Technique: Left: CT. Right: PSMA PET, same axial level, 18F tracer. acquired on Siemens Biograph mCT Flow 20. slice 73 of 403.
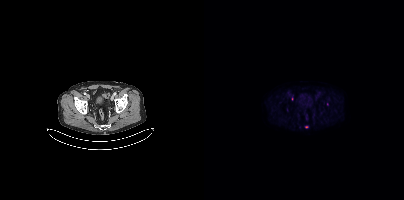
Findings: Only PSMA-avid lesion pieces thinner than 2 PET voxels on this slice (not listed).